modality: PSMA PET/CT | tracer: 68Ga-PSMA | view: axial
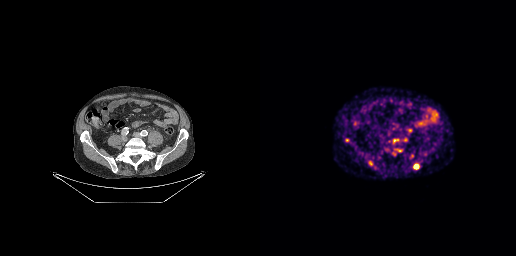
Coordinates are pixels of the whole 516×256 image, on the PET (right) panel. (showing 3 of 6 foci) PSMA-avid tumor lesion bounding boxes (x0,y0,x1,y1): [414,164,418,168]; [345,138,349,142]; [369,161,372,165].